- Two-panel axial: CT | PSMA PET, 18F tracer
- acquired on Siemens Biograph mCT Flow 20
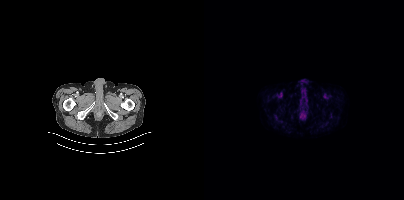
Findings: No tumor lesions annotated on this slice.